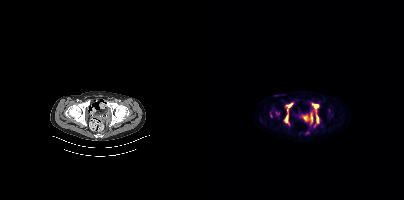
Left: CT. Right: PSMA PET, same axial level, 18F-PSMA tracer. Acquired on Siemens Biograph mCT Flow 20.
Coordinates are pixels of the whole 404×200 image, on the PET (right) panel. PSMA-avid tumor lesion bounding boxes (partial; 2 more foci not listed):
| # | x0 | y0 | x1 | y1 |
|---|---|---|---|---|
| 1 | 283 | 111 | 288 | 122 |
| 2 | 312 | 103 | 318 | 111 |
| 3 | 316 | 114 | 318 | 123 |
| 4 | 287 | 103 | 292 | 107 |
Small PSMA-avid foci (2 to 4 PET voxels across) near (center x, center y): (277, 113); (305, 118); (311, 120).